Technique: Left: CT. Right: PSMA PET, same axial level, 18F-PSMA tracer.
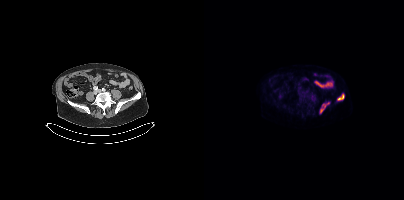
Findings: Coordinates are pixels of the whole 404×200 image, on the PET (right) panel. PSMA-avid tumor lesion bounding boxes (x1, y1, x2, y2): x1=320 y1=102 x2=329 y2=113; x1=337 y1=93 x2=344 y2=100.